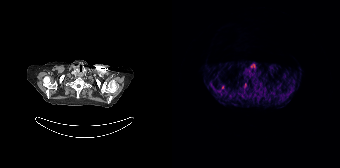
Coordinates are pixels of the whole 340×168 image, on the PET (right) panel. Small PSMA-avid focus (2 to 4 PET voxels across) near (center x, center y): (222, 87).